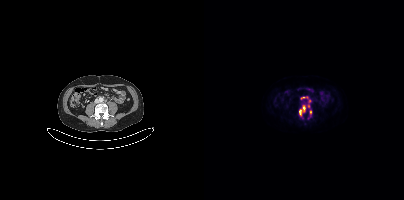
Coordinates are pixels of the whole 404×200 image, on the PET (right) panel. PSMA-avid tumor lesion bounding boxes (x0,y0,x1,y1): [300,105,309,113]; [307,97,310,101]; [300,97,304,99]. Small PSMA-avid focus (2 to 4 PET voxels across) near (center x, center y): (310, 111).